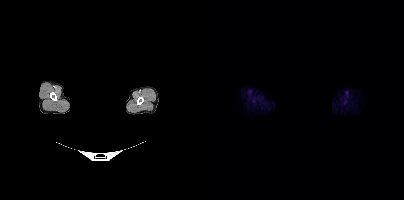
{"modality":"PSMA PET/CT","view":"axial","tracer":"18F-PSMA","image_size":[404,200],"boxes_on":"pet_panel","coord_format":"x0,y0,x1,y1","redaction":"rectangular block over head set to black","partial":true,"lesion_bboxes":[]}